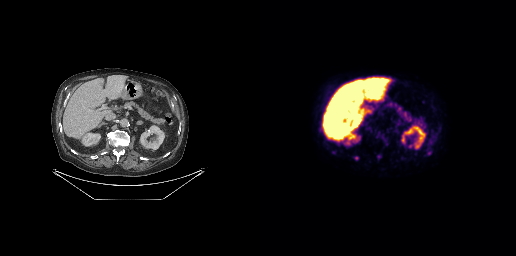
Coordinates are pixels of the whole 516×256 image, on the PET (right) panel. PSMA-avid tumor lesion bounding box (x1, y1, x2, y2): x1=427 y1=151 x2=431 y2=154. Small PSMA-avid focus (2 to 4 PET voxels across) near (center x, center y): (356, 157).